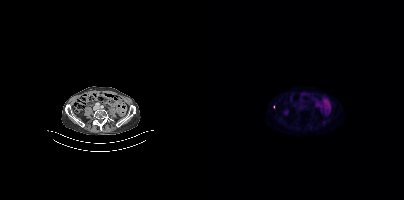
Coordinates are pixels of the whole 404×200 image, on the PET (right) panel. (showing 1 of 2 foci) Small PSMA-avid focus (2 to 4 PET voxels across) near (center x, center y): (323, 122). Two-panel axial: CT | PSMA PET, [18F]PSMA-1007 tracer.